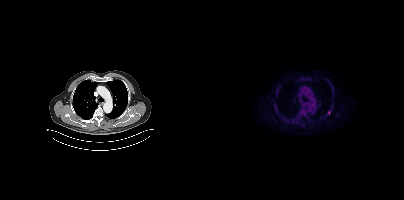
Coordinates are pixels of the whole 404×200 image, on the PET (right) panel. Small PSMA-avid focus (2 to 4 PET voxels across) near (center x, center y): (329, 112).